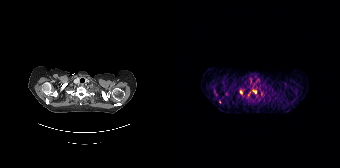
Technique: Two-panel axial: CT | PSMA PET, 68Ga-PSMA tracer. slice 136 of 165. PET matrix 168×168, 4.1 mm in-plane voxel size.
Findings: Coordinates are pixels of the whole 340×168 image, on the PET (right) panel. (showing 3 of 4 foci) PSMA-avid tumor lesion bounding box (x1, y1, x2, y2): x1=252 y1=90 x2=256 y2=93. Small PSMA-avid foci (2 to 4 PET voxels across) near (center x, center y): (241, 91) / (219, 101).